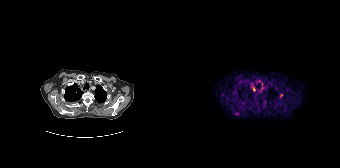
Coordinates are pixels of the whole 340×168 image, on the PET (right) panel. PSMA-avid tumor lesion bounding boxes (x0,y0,x1,y1): [253,87,255,91] [261,84,262,89]. Small PSMA-avid foci (2 to 4 PET voxels across) near (center x, center y): (236, 113) (281, 95).